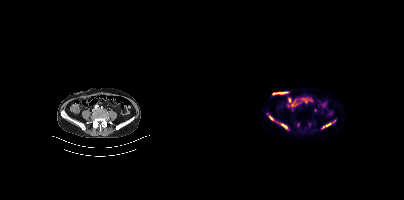
Technique: Paired axial CT (left) and PSMA PET (right), 18F tracer. acquired on Siemens Biograph mCT Flow 20.
Findings: Coordinates are pixels of the whole 404×200 image, on the PET (right) panel. (showing 4 of 5 foci) PSMA-avid tumor lesion bounding boxes (x0,y0,x1,y1): [280,123,288,129], [322,122,331,128], [269,115,274,120]. Small PSMA-avid focus (2 to 4 PET voxels across) near (center x, center y): (334, 121).